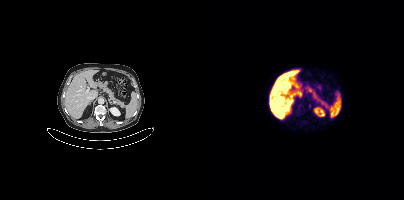
{"modality":"PSMA PET/CT","view":"axial","tracer":"[18F]PSMA-1007","image_size":[404,200],"boxes_on":"pet_panel","coord_format":"x0,y0,x1,y1","lesion_bboxes":[[309,104,311,108]]}